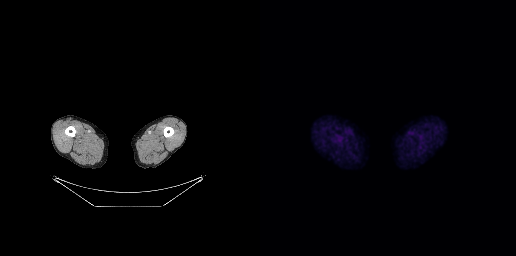
Findings: Negative for PSMA-avid disease on this slice.
- Two-panel axial: CT | PSMA PET, 18F tracer
- slice 15 of 263